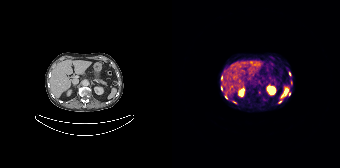
Coordinates are pixels of the whole 340×168 image, on the PET (right) panel. PSMA-avid tumor lesion bounding box (x1, y1, x2, y2): x1=221 y1=86 x2=222 y2=90. Small PSMA-avid foci (2 to 4 PET voxels across) near (center x, center y): (221, 78); (289, 73); (289, 93); (226, 97); (279, 102); (234, 101).